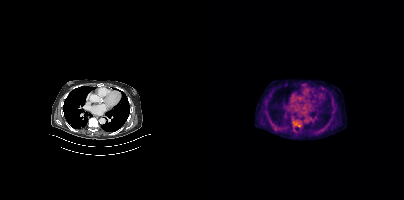
Coordinates are pixels of the whole 404×200 image, on the PET (right) panel. PSMA-avid tumor lesion bounding box (x1, y1, x2, y2): x1=296 y1=123 x2=300 y2=126. Paired axial CT (left) and PSMA PET (right), 18F-PSMA tracer. Acquired on Siemens Biograph mCT Flow 20. Slice position z = -1164 mm.